Technique: Paired axial CT (left) and PSMA PET (right), 18F tracer. acquired on GE Discovery 690. PET matrix 256×256, 2.7 mm in-plane voxel size.
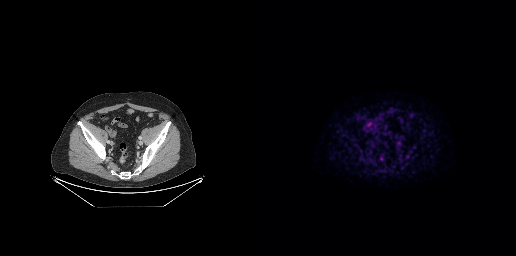
Findings: Coordinates are pixels of the whole 516×256 image, on the PET (right) panel. Small PSMA-avid focus (2 to 4 PET voxels across) near (center x, center y): (398, 144).